Left: CT. Right: PSMA PET, same axial level, [68Ga]Ga-PSMA-11 tracer. Slice position z = -1376 mm.
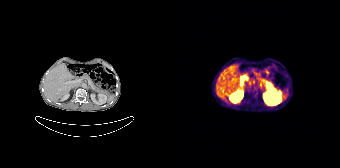
No PSMA-avid tumor lesions on this slice.